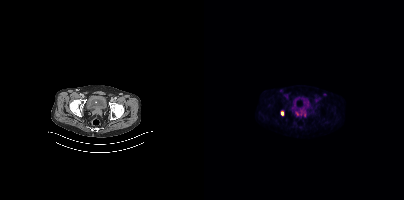
Coordinates are pixels of the whole 404×200 image, on the PET (right) panel. (showing 1 of 2 foci) PSMA-avid tumor lesion bounding box (x0,y0,x1,y1): [281,111,283,115].